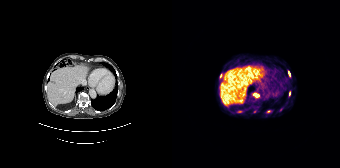
{"modality":"PSMA PET/CT","view":"axial","tracer":"68Ga","image_size":[340,168],"boxes_on":"pet_panel","coord_format":"x0,y0,x1,y1","lesion_bboxes":[[253,93,259,97],[220,74,222,78],[288,71,290,75],[289,91,290,95]],"small_foci_centers":[[280,109],[268,111],[240,111],[254,111]]}